Technique: Paired axial CT (left) and PSMA PET (right), 18F-PSMA tracer. slice position z = -914 mm. PET matrix 200×200, 4.1 mm in-plane voxel size.
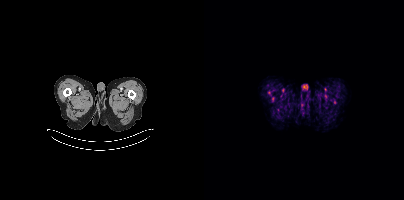
Findings: Only PSMA-avid lesion pieces thinner than 2 PET voxels on this slice (not listed).